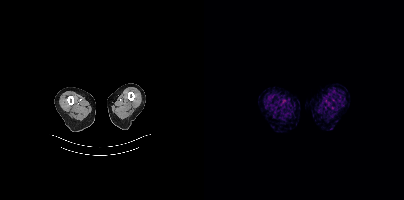
No tumor lesions annotated on this slice.